- Paired axial CT (left) and PSMA PET (right), [18F]PSMA-1007 tracer
- acquired on GE Discovery 690
- slice 204 of 299
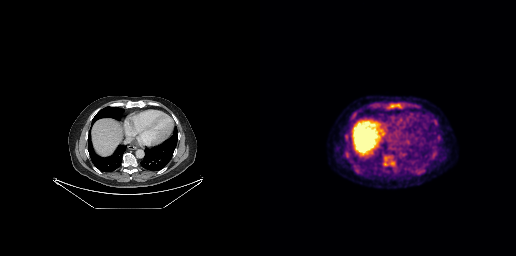
Findings: Coordinates are pixels of the whole 516×256 image, on the PET (right) panel. PSMA-avid tumor lesion bounding box (x0, y0)-(x1, y1): (390, 103)-(399, 108).